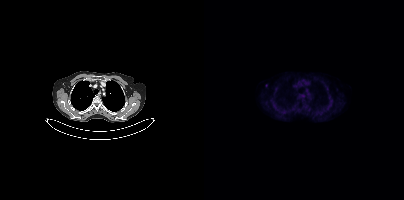
Negative for PSMA-avid disease on this slice.